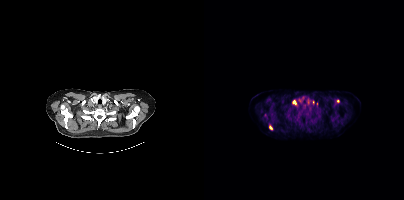
Coordinates are pixels of the whole 404×200 image, on the PET (right) panel. (showing 2 of 5 foci) PSMA-avid tumor lesion bounding box (x0, y0)-(x1, y1): (293, 100)-(296, 104). Small PSMA-avid focus (2 to 4 PET voxels across) near (center x, center y): (270, 127).